- Left: CT. Right: PSMA PET, same axial level, [18F]PSMA-1007 tracer
- slice 404 of 508
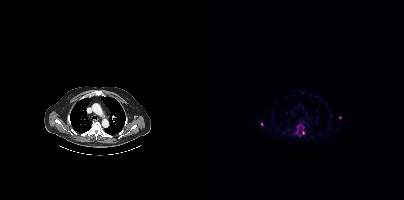
Findings: Coordinates are pixels of the whole 404×200 image, on the PET (right) panel. (showing 6 of 8 foci) PSMA-avid tumor lesion bounding boxes (x0, y0)-(x1, y1): (296, 127)-(298, 133) / (302, 130)-(304, 134). Small PSMA-avid foci (2 to 4 PET voxels across) near (center x, center y): (340, 117) / (262, 124) / (303, 121) / (299, 135).